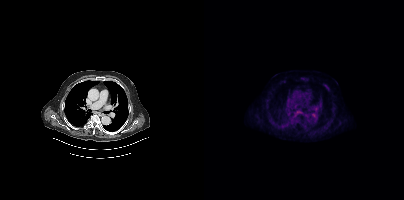
Technique: Paired axial CT (left) and PSMA PET (right), 18F tracer. acquired on Siemens Biograph mCT Flow 20.
Findings: Only PSMA-avid lesion pieces thinner than 2 PET voxels on this slice (not listed).